Paired axial CT (left) and PSMA PET (right), [18F]PSMA-1007 tracer. Acquired on Siemens Biograph mCT Flow 20. Slice 256 of 417.
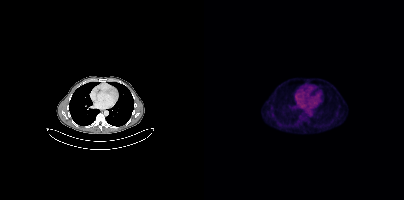
This slice has no annotated PSMA-avid lesion.